Technique: Left: CT. Right: PSMA PET, same axial level, [18F]PSMA-1007 tracer. acquired on Siemens Biograph 64-4R TruePoint.
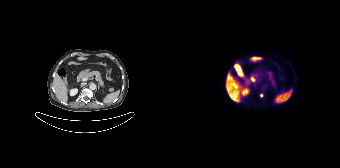
Findings: Coordinates are pixels of the whole 340×168 image, on the PET (right) panel. Small PSMA-avid focus (2 to 4 PET voxels across) near (center x, center y): (261, 95).